modality: PSMA PET/CT | tracer: 18F | view: axial
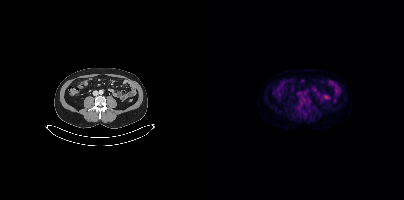
Negative for PSMA-avid disease on this slice.